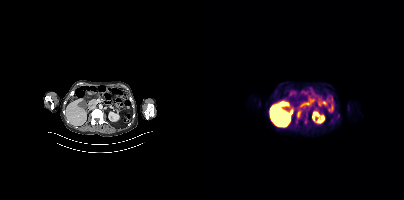
{"modality":"PSMA PET/CT","view":"axial","tracer":"[18F]PSMA-1007","image_size":[404,200],"boxes_on":"pet_panel","coord_format":"x0,y0,x1,y1","lesion_bboxes":[[297,111,301,118]]}